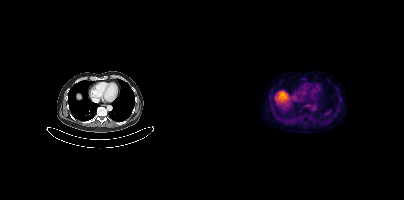
- Left: CT. Right: PSMA PET, same axial level, 18F tracer
- acquired on Siemens Biograph mCT Flow 20
- slice position z = -183 mm
Findings: This slice has no annotated PSMA-avid lesion.